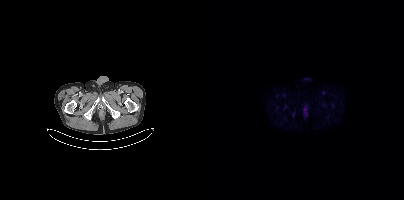
Findings: Coordinates are pixels of the whole 404×200 image, on the PET (right) panel. PSMA-avid tumor lesion bounding box (x1, y1, x2, y2): x1=304 y1=108 x2=307 y2=116.
Technique: Left: CT. Right: PSMA PET, same axial level, [18F]PSMA-1007 tracer. acquired on Siemens Biograph mCT Flow 20. slice 36 of 403.